modality: PSMA PET/CT | tracer: [18F]PSMA-1007 | view: axial
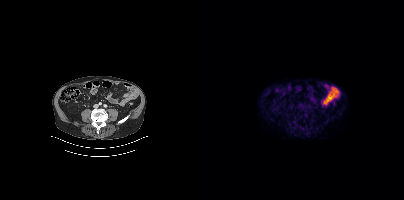
No tumor lesions annotated on this slice.